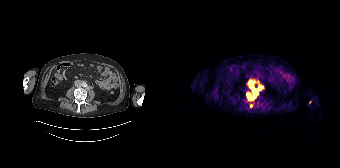
Coordinates are pixels of the whole 340×168 image, on the PET (right) panel. (showing 2 of 4 foci) PSMA-avid tumor lesion bounding box (x1, y1, x2, y2): x1=247 y1=81 x2=261 y2=99. Small PSMA-avid focus (2 to 4 PET voxels across) near (center x, center y): (250, 106).
modality: PSMA PET/CT | tracer: 68Ga | view: axial